Left: CT. Right: PSMA PET, same axial level, 18F tracer.
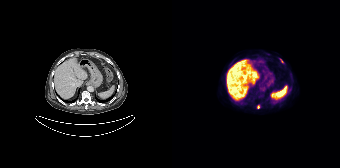
Coordinates are pixels of the whole 340×168 image, on the PET (right) panel. Small PSMA-avid foci (2 to 4 PET voxels across) near (center x, center y): (258, 106) | (281, 60).